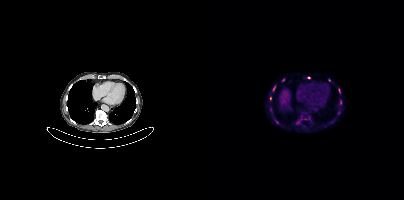
Coordinates are pixels of the whole 404×200 image, on the PET (right) panel. (showing 5 of 6 foci) PSMA-avid tumor lesion bounding box (x1, y1, x2, y2): x1=273 y1=86 x2=275 y2=90. Small PSMA-avid foci (2 to 4 PET voxels across) near (center x, center y): (340, 102); (270, 98); (309, 77); (283, 79).